Paired axial CT (left) and PSMA PET (right), 18F-PSMA tracer. Slice 3 of 263.
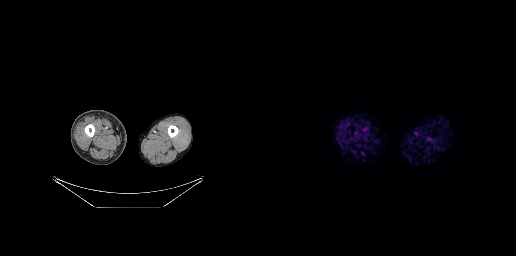
No PSMA-avid tumor lesions on this slice.